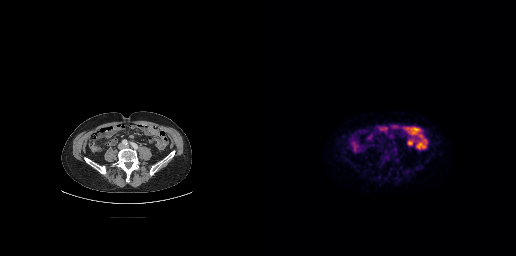
{"modality":"PSMA PET/CT","view":"axial","tracer":"18F-PSMA","image_size":[516,256],"boxes_on":"pet_panel","coord_format":"x0,y0,x1,y1","psma_avid_lesions":false}